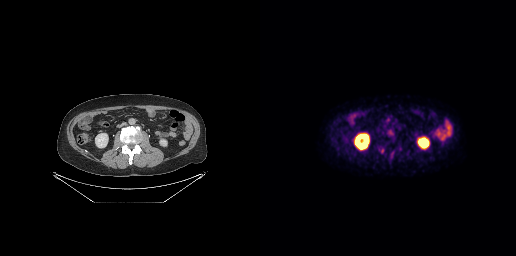
Only PSMA-avid lesion pieces thinner than 2 PET voxels on this slice (not listed).